modality: PSMA PET/CT | tracer: 18F-PSMA | view: axial
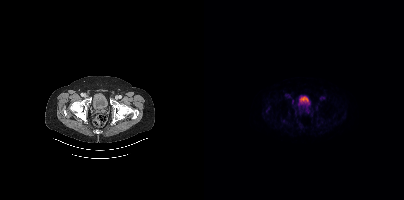
Only PSMA-avid lesion pieces thinner than 2 PET voxels on this slice (not listed).